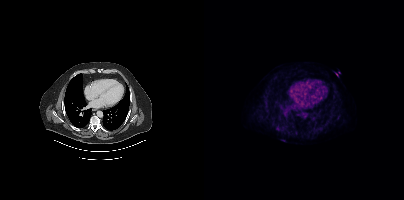
No tumor lesions annotated on this slice. Left: CT. Right: PSMA PET, same axial level, [18F]PSMA-1007 tracer. PET matrix 200×200, 4.1 mm in-plane voxel size.